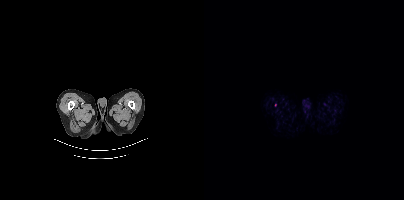
{"modality":"PSMA PET/CT","view":"axial","tracer":"18F-PSMA","image_size":[404,200],"boxes_on":"pet_panel","coord_format":"x0,y0,x1,y1","lesion_bboxes":[],"small_foci_centers":[[275,104]]}